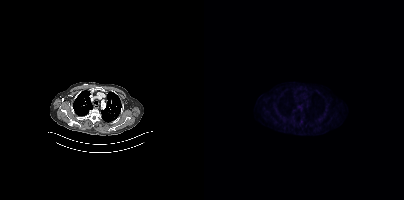
Technique: Left: CT. Right: PSMA PET, same axial level, [18F]PSMA-1007 tracer. PET matrix 200×200, 4.1 mm in-plane voxel size.
Findings: No tumor lesions annotated on this slice.